Paired axial CT (left) and PSMA PET (right), [68Ga]Ga-PSMA-11 tracer. Slice 63 of 411.
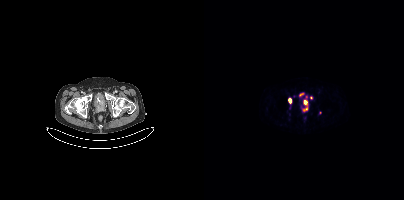
Coordinates are pixels of the whole 404×200 image, on the PET (right) panel. PSMA-avid tumor lesion bounding boxes (partial; 1 more focus not listed):
| # | x0 | y0 | x1 | y1 |
|---|---|---|---|---|
| 1 | 303 | 100 | 307 | 111 |
| 2 | 299 | 93 | 303 | 96 |
Small PSMA-avid foci (2 to 4 PET voxels across) near (center x, center y): (306, 96); (290, 100); (311, 97); (320, 112).